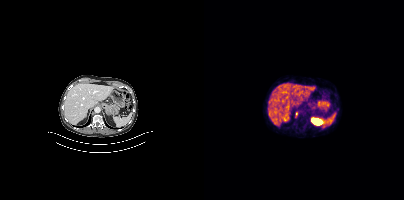
Coordinates are pixels of the whole 404×200 image, on the PET (right) panel. Small PSMA-avid focus (2 to 4 PET voxels across) near (center x, center y): (296, 113).